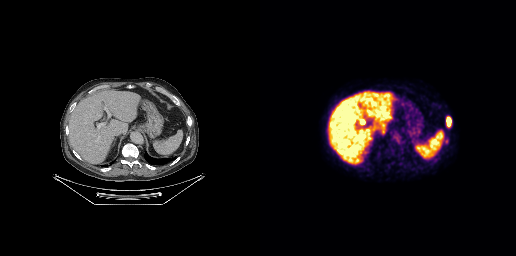
Technique: Left: CT. Right: PSMA PET, same axial level, 18F tracer.
Findings: Coordinates are pixels of the whole 516×256 image, on the PET (right) panel. PSMA-avid tumor lesion bounding box (x0,y0,x1,y1): [446,116,451,127]. Small PSMA-avid focus (2 to 4 PET voxels across) near (center x, center y): (446, 141).